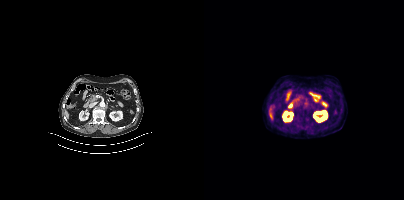
Negative for PSMA-avid disease on this slice. Left: CT. Right: PSMA PET, same axial level, 18F tracer. PET matrix 200×200, 4.1 mm in-plane voxel size.